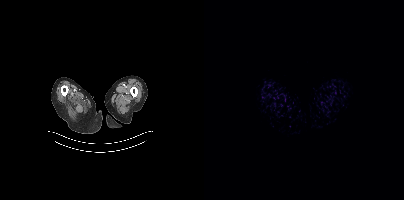
This slice has no annotated PSMA-avid lesion.